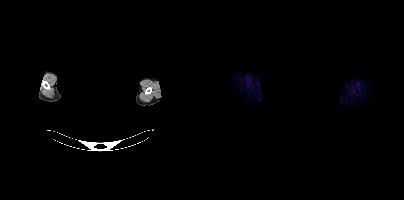
No tumor lesions annotated on this slice.
de-identification: face masked with black rectangle | modality: PSMA PET/CT | tracer: 18F-PSMA | view: axial | PET matrix: 200×200